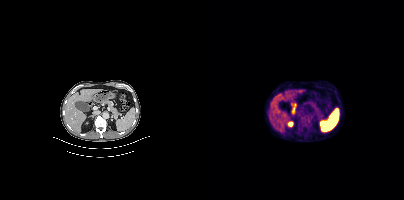
Technique: Left: CT. Right: PSMA PET, same axial level, [18F]PSMA-1007 tracer. slice 232 of 448. PET matrix 200×200, 4.1 mm in-plane voxel size.
Findings: Coordinates are pixels of the whole 404×200 image, on the PET (right) panel. PSMA-avid tumor lesion bounding box (x0, y0)-(x1, y1): (301, 117)-(310, 126).